modality: PSMA PET/CT | tracer: 18F-PSMA | view: axial | PET matrix: 200×200
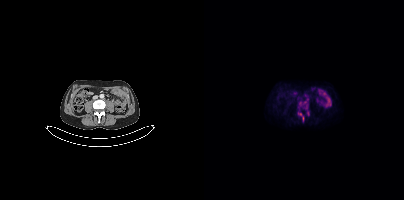
Coordinates are pixels of the whole 404×200 image, on the PET (right) panel. (showing 1 of 4 foci) Small PSMA-avid focus (2 to 4 PET voxels across) near (center x, center y): (300, 114).